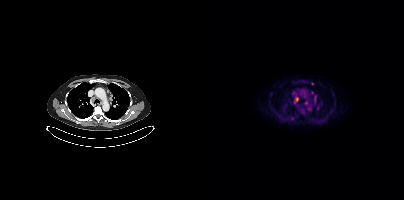
Coordinates are pixels of the whole 404×200 image, on the PET (right) panel. PSMA-avid tumor lesion bounding boxes (partial; 2 more foci not listed):
| # | x0 | y0 | x1 | y1 |
|---|---|---|---|---|
| 1 | 294 | 97 | 298 | 102 |
| 2 | 304 | 101 | 308 | 104 |
Small PSMA-avid foci (2 to 4 PET voxels across) near (center x, center y): (302, 110); (292, 118); (317, 108); (312, 83).
Left: CT. Right: PSMA PET, same axial level, [18F]PSMA-1007 tracer. Acquired on Siemens Biograph mCT Flow 20. PET matrix 200×200, 4.1 mm in-plane voxel size.